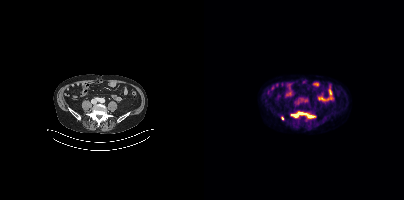
{"image_size":[404,200],"boxes_on":"pet_panel","coord_format":"x0,y0,x1,y1","lesion_bboxes":[[293,112,312,117]],"small_foci_centers":[[282,118]],"modality":"PSMA PET/CT","view":"axial","tracer":"[18F]PSMA-1007"}